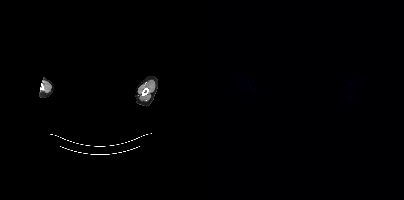
Findings: No PSMA-avid tumor lesions on this slice.
Technique: Left: CT. Right: PSMA PET, same axial level, [18F]PSMA-1007 tracer. slice 388 of 395.
Note: Face de-identified by blanking a block of the head.